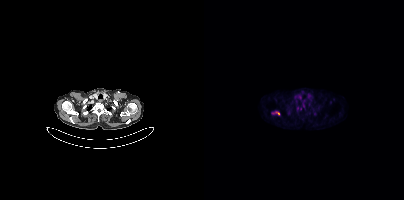
- Paired axial CT (left) and PSMA PET (right), 18F tracer
- PET matrix 200×200, 4.1 mm in-plane voxel size
Findings: Coordinates are pixels of the whole 404×200 image, on the PET (right) panel. PSMA-avid tumor lesion bounding box (x1, y1, x2, y2): x1=272 y1=111 x2=279 y2=115.